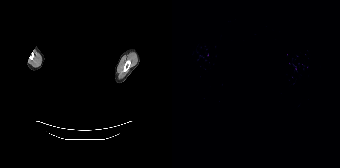
{"modality":"PSMA PET/CT","view":"axial","tracer":"18F-PSMA","image_size":[340,168],"boxes_on":"pet_panel","coord_format":"x0,y0,x1,y1","psma_avid_lesions":false,"redaction":"privacy mask over head"}